Paired axial CT (left) and PSMA PET (right), 18F-PSMA tracer. PET matrix 200×200, 4.1 mm in-plane voxel size.
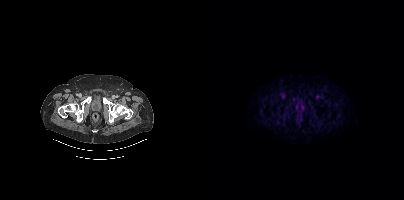
Negative for PSMA-avid disease on this slice.